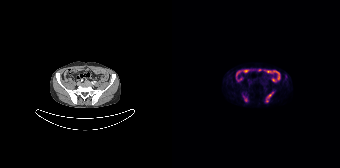
Coordinates are pixels of the whole 340×168 image, on the PET (right) panel. (showing 2 of 3 foci) PSMA-avid tumor lesion bounding boxes (x0,y0,x1,y1): [266,92,273,101], [243,95,247,101].